- Two-panel axial: CT | PSMA PET, [68Ga]Ga-PSMA-11 tracer
- acquired on Siemens Biograph mCT Flow 20
- slice 350 of 409
- PET matrix 200×200, 4.1 mm in-plane voxel size
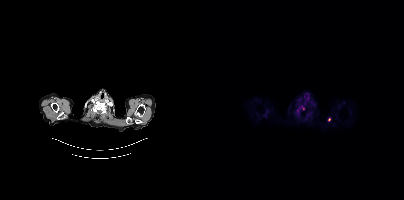
Findings: Coordinates are pixels of the whole 404×200 image, on the PET (right) panel. (showing 1 of 2 foci) Small PSMA-avid focus (2 to 4 PET voxels across) near (center x, center y): (329, 119).